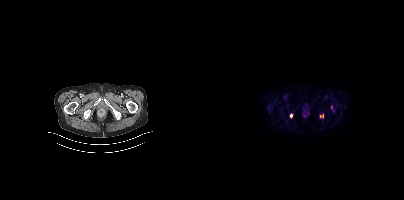
{"modality":"PSMA PET/CT","view":"axial","tracer":"18F","image_size":[404,200],"boxes_on":"pet_panel","coord_format":"x0,y0,x1,y1","partial":true,"lesion_bboxes":[],"small_foci_centers":[[291,115],[320,116]]}